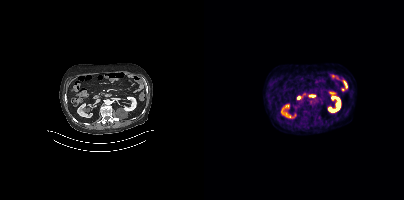
No PSMA-avid tumor lesions on this slice.